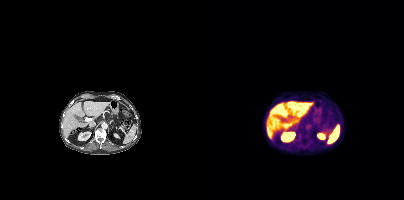
Findings: This slice has no annotated PSMA-avid lesion.
- Two-panel axial: CT | PSMA PET, [18F]PSMA-1007 tracer
- acquired on Siemens Biograph mCT Flow 20